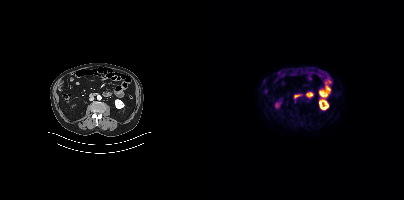
Negative for PSMA-avid disease on this slice.